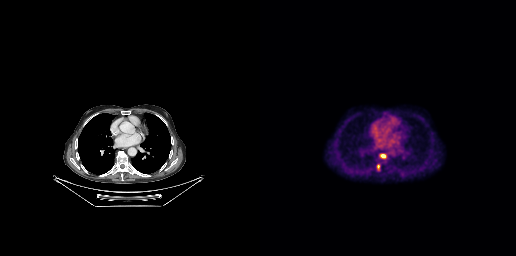
Findings: Coordinates are pixels of the whole 516×256 image, on the PET (right) panel. PSMA-avid tumor lesion bounding box (x0,y0,x1,y1): [376,166,380,170]. Small PSMA-avid focus (2 to 4 PET voxels across) near (center x, center y): (383, 155).
- Two-panel axial: CT | PSMA PET, 18F-PSMA tracer
- slice position z = -306 mm